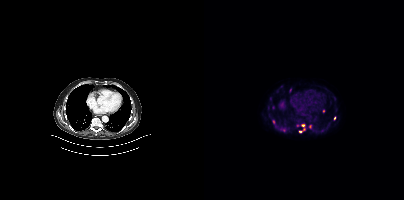
Two-panel axial: CT | PSMA PET, 18F tracer. PET matrix 200×200, 4.1 mm in-plane voxel size. Coordinates are pixels of the whole 404×200 image, on the PET (right) panel. (showing 8 of 10 foci) Small PSMA-avid foci (2 to 4 PET voxels across) near (center x, center y): (310, 126) / (323, 111) / (284, 130) / (300, 131) / (290, 89) / (334, 118) / (303, 125) / (273, 120).